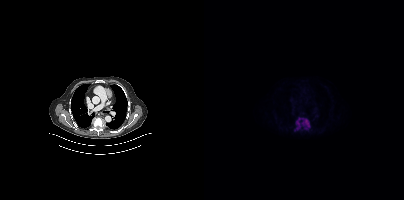
Findings: Coordinates are pixels of the whole 404×200 image, on the PET (right) panel. PSMA-avid tumor lesion bounding box (x1, y1, x2, y2): x1=295 y1=119 x2=309 y2=130.
Technique: Paired axial CT (left) and PSMA PET (right), 18F tracer. acquired on Siemens Biograph mCT Flow 20. PET matrix 200×200, 4.1 mm in-plane voxel size.